Left: CT. Right: PSMA PET, same axial level, [18F]PSMA-1007 tracer. Acquired on Siemens Biograph mCT Flow 20.
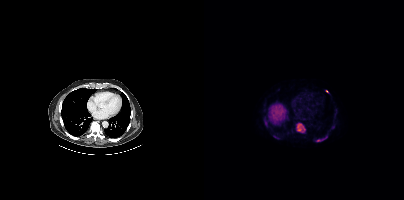
Coordinates are pixels of the whole 404×200 image, on the PET (right) panel. PSMA-avid tumor lesion bounding boxes (x0, y0)-(x1, y1): (296, 123)-(305, 132) | (316, 137)-(326, 141) | (274, 136)-(279, 138). Small PSMA-avid focus (2 to 4 PET voxels across) near (center x, center y): (327, 91).